Paired axial CT (left) and PSMA PET (right), 18F-PSMA tracer. Acquired on GE Discovery 690.
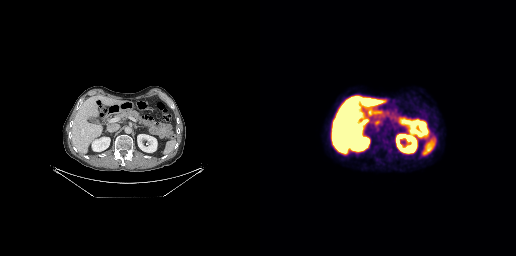
Only PSMA-avid lesion pieces thinner than 2 PET voxels on this slice (not listed).